- Two-panel axial: CT | PSMA PET, [18F]PSMA-1007 tracer
- slice position z = -632 mm
- PET matrix 200×200, 4.1 mm in-plane voxel size
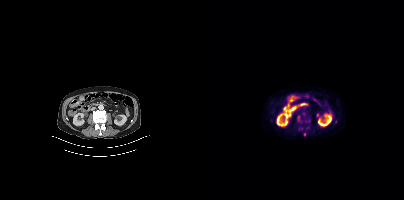
Findings: Coordinates are pixels of the whole 404×200 image, on the PET (right) panel. Small PSMA-avid focus (2 to 4 PET voxels across) near (center x, center y): (298, 117).